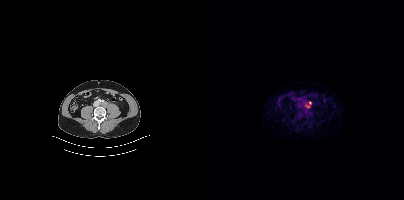
{"modality":"PSMA PET/CT","view":"axial","tracer":"[18F]PSMA-1007","image_size":[404,200],"boxes_on":"pet_panel","coord_format":"x0,y0,x1,y1","lesion_bboxes":[[305,105,309,107]],"small_foci_centers":[[310,103]]}